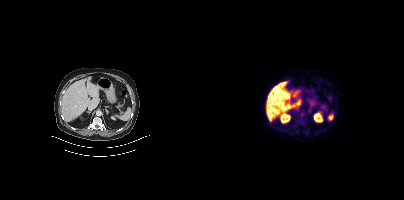
{"modality":"PSMA PET/CT","view":"axial","tracer":"[18F]PSMA-1007","image_size":[404,200],"boxes_on":"pet_panel","coord_format":"x0,y0,x1,y1","psma_avid_lesions":false}